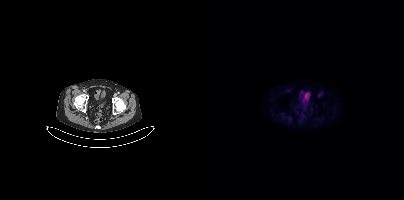
{"modality":"PSMA PET/CT","view":"axial","tracer":"18F","image_size":[404,200],"boxes_on":"pet_panel","coord_format":"x0,y0,x1,y1","psma_avid_lesions":false}